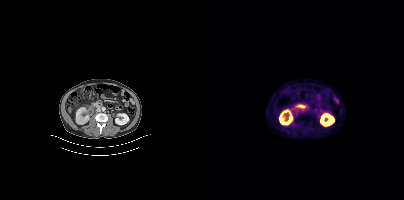
modality: PSMA PET/CT | tracer: [18F]PSMA-1007 | view: axial
No tumor lesions annotated on this slice.